Left: CT. Right: PSMA PET, same axial level, 68Ga tracer. Slice 23 of 263.
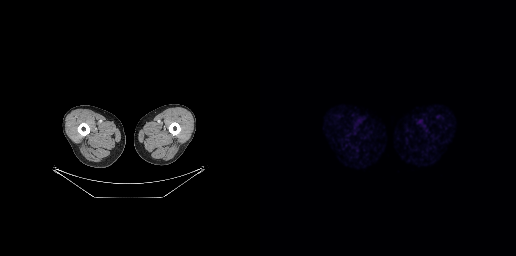
This slice has no annotated PSMA-avid lesion.